- Left: CT. Right: PSMA PET, same axial level, [68Ga]Ga-PSMA-11 tracer
- acquired on Siemens Biograph mCT Flow 20
- slice 316 of 429
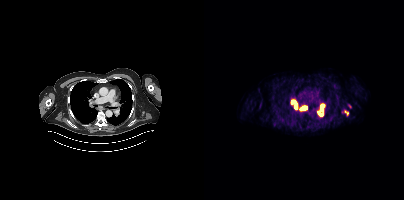
Findings: Coordinates are pixels of the whole 404×200 image, on the PET (right) panel. (showing 5 of 6 foci) PSMA-avid tumor lesion bounding boxes (x1, y1, x2, y2): x1=291 y1=101 x2=297 y2=109 | x1=318 y1=108 x2=323 y2=115 | x1=300 y1=106 x2=306 y2=110. Small PSMA-avid foci (2 to 4 PET voxels across) near (center x, center y): (322, 105) | (345, 111).